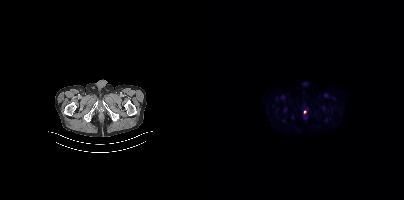
Left: CT. Right: PSMA PET, same axial level, [18F]PSMA-1007 tracer. Acquired on Siemens Biograph mCT Flow 20. PET matrix 200×200, 4.1 mm in-plane voxel size. Coordinates are pixels of the whole 404×200 image, on the PET (right) panel. Small PSMA-avid focus (2 to 4 PET voxels across) near (center x, center y): (305, 112).